Two-panel axial: CT | PSMA PET, [18F]PSMA-1007 tracer. PET matrix 200×200, 4.1 mm in-plane voxel size.
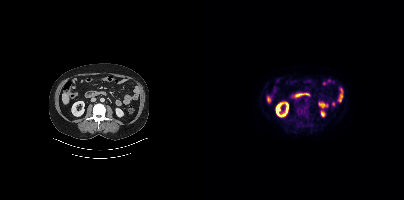
Coordinates are pixels of the whole 404×200 image, on the PET (right) panel. PSMA-avid tumor lesion bounding boxes:
| # | x0 | y0 | x1 | y1 |
|---|---|---|---|---|
| 1 | 296 | 104 | 308 | 117 |
| 2 | 299 | 122 | 303 | 126 |